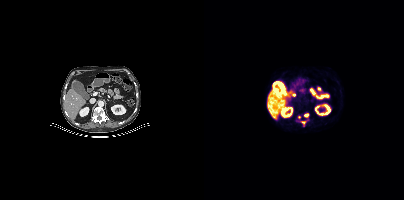
{"modality":"PSMA PET/CT","view":"axial","tracer":"[18F]PSMA-1007","image_size":[404,200],"boxes_on":"pet_panel","coord_format":"x0,y0,x1,y1","partial":true,"lesion_bboxes":[],"small_foci_centers":[[303,122],[306,115]]}